Left: CT. Right: PSMA PET, same axial level, 18F-PSMA tracer. Slice position z = -1474 mm.
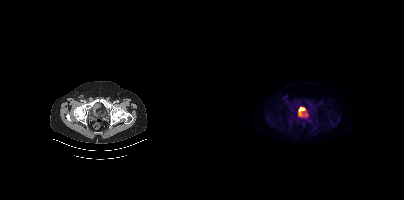
Only PSMA-avid lesion pieces thinner than 2 PET voxels on this slice (not listed).